Left: CT. Right: PSMA PET, same axial level, 68Ga-PSMA tracer. Slice position z = 855 mm.
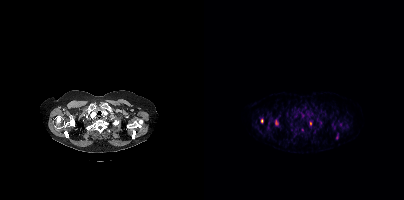
Coordinates are pixels of the whole 404×200 image, on the PET (right) panel. (showing 4 of 5 foci) PSMA-avid tumor lesion bounding box (x1, y1, x2, y2): x1=275 y1=120 x2=277 y2=124. Small PSMA-avid foci (2 to 4 PET voxels across) near (center x, center y): (262, 120); (310, 123); (302, 129).